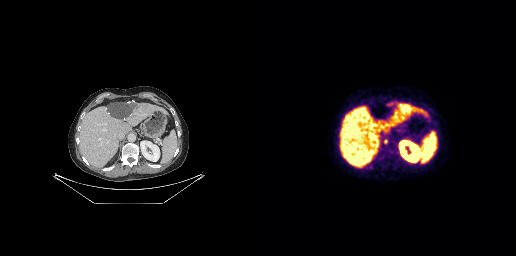
Two-panel axial: CT | PSMA PET, 18F tracer. Coordinates are pixels of the whole 516×256 image, on the PET (right) panel. Small PSMA-avid focus (2 to 4 PET voxels across) near (center x, center y): (385, 141).